Two-panel axial: CT | PSMA PET, 68Ga-PSMA tracer. Acquired on Siemens Biograph 64-4R TruePoint. Slice 10 of 165.
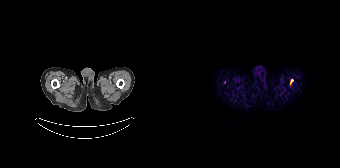
Only PSMA-avid lesion pieces thinner than 2 PET voxels on this slice (not listed).